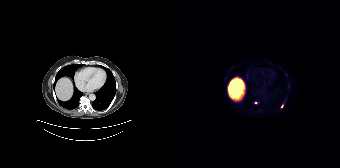
Technique: Paired axial CT (left) and PSMA PET (right), [18F]PSMA-1007 tracer. PET matrix 168×168, 4.1 mm in-plane voxel size.
Findings: Coordinates are pixels of the whole 340×168 image, on the PET (right) panel. (showing 2 of 4 foci) PSMA-avid tumor lesion bounding box (x0, y0)-(x1, y1): (254, 101)-(258, 104). Small PSMA-avid focus (2 to 4 PET voxels across) near (center x, center y): (282, 105).